Two-panel axial: CT | PSMA PET, [18F]PSMA-1007 tracer. Slice position z = -729 mm. PET matrix 256×256, 2.7 mm in-plane voxel size.
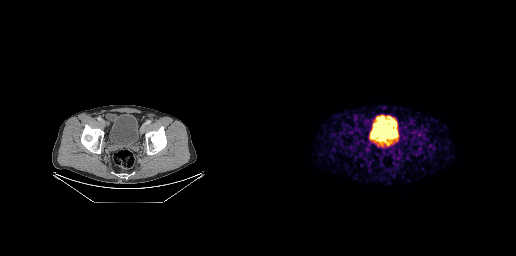
Coordinates are pixels of the whole 516×256 image, on the PET (right) panel. PSMA-avid tumor lesion bounding box (x1, y1, x2, y2): x1=376 y1=137 x2=382 y2=143.